modality: PSMA PET/CT | tracer: [18F]PSMA-1007 | view: axial
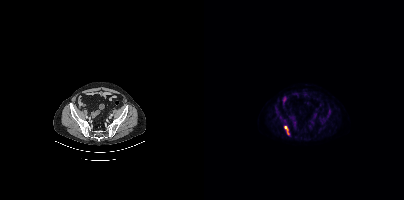
Coordinates are pixels of the whole 404×200 image, on the PET (right) panel. PSMA-avid tumor lesion bounding box (x0,y0,x1,y1): [284,126,288,134].